Two-panel axial: CT | PSMA PET, [18F]PSMA-1007 tracer. Slice position z = -856 mm. PET matrix 200×200, 4.1 mm in-plane voxel size. A rectangular privacy mask was applied before release.
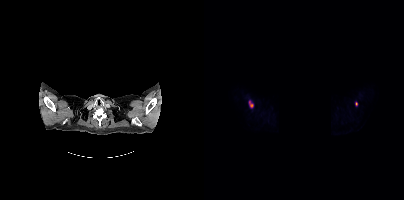
Coordinates are pixels of the whole 404×200 image, on the PET (right) panel. PSMA-avid tumor lesion bounding boxes:
| # | x0 | y0 | x1 | y1 |
|---|---|---|---|---|
| 1 | 249 | 101 | 253 | 107 |
Small PSMA-avid focus (2 to 4 PET voxels across) near (center x, center y): (356, 103).